Left: CT. Right: PSMA PET, same axial level, 18F tracer.
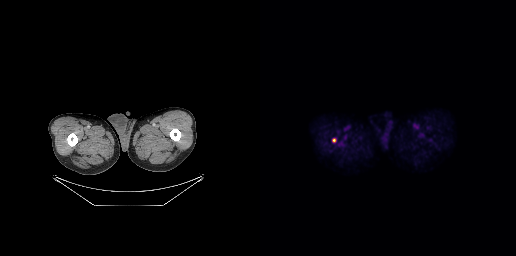
No tumor lesions annotated on this slice.